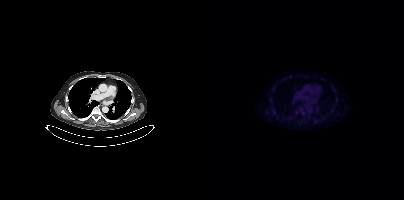
{"image_size":[404,200],"boxes_on":"pet_panel","coord_format":"x0,y0,x1,y1","psma_avid_lesions":false,"modality":"PSMA PET/CT","view":"axial","tracer":"[18F]PSMA-1007"}